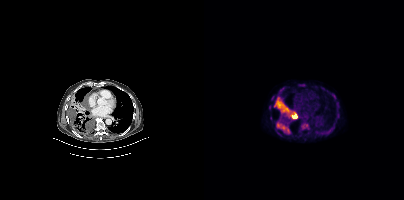
Coordinates are pixels of the whole 404×200 image, on the PET (right) panel. PSMA-avid tumor lesion bounding boxes (x0, y0)-(x1, y1): (274, 97)-(290, 113) | (277, 123)-(289, 133) | (301, 122)-(308, 129) | (291, 111)-(297, 118). Two-panel axial: CT | PSMA PET, 18F tracer. Slice position z = -1152 mm.